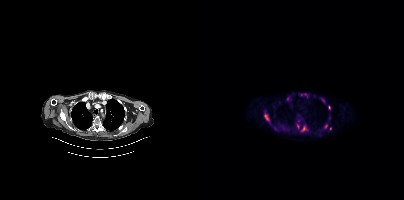
- Two-panel axial: CT | PSMA PET, 18F tracer
- PET matrix 200×200, 4.1 mm in-plane voxel size
Findings: Coordinates are pixels of the whole 404×200 image, on the PET (right) panel. PSMA-avid tumor lesion bounding boxes (x0,y0,x1,y1): [301,125,308,132] [264,114,269,122] [324,123,327,129] [301,93,307,97] [321,98,325,102]. Small PSMA-avid foci (2 to 4 PET voxels across) near (center x, center y): (329, 107) (330, 128) (289, 96) (287, 100) (298, 121) (298, 126) (329, 118).